Paired axial CT (left) and PSMA PET (right), 18F tracer. Acquired on Siemens Biograph mCT Flow 20. Slice position z = -700 mm.
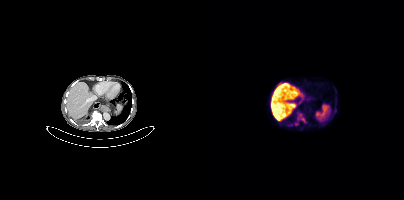
Coordinates are pixels of the whole 404×200 image, on the PET (right) panel. (showing 2 of 3 foci) PSMA-avid tumor lesion bounding box (x1, y1, x2, y2): x1=297 y1=113 x2=306 y2=122. Small PSMA-avid focus (2 to 4 PET voxels across) near (center x, center y): (296, 124).